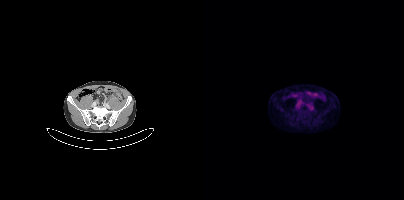
modality: PSMA PET/CT | tracer: [18F]PSMA-1007 | view: axial | PET matrix: 200×200
Only PSMA-avid lesion pieces thinner than 2 PET voxels on this slice (not listed).